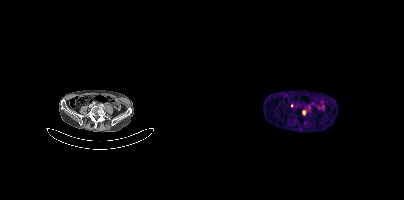
Technique: Left: CT. Right: PSMA PET, same axial level, [68Ga]Ga-PSMA-11 tracer. PET matrix 200×200, 4.1 mm in-plane voxel size.
Findings: Coordinates are pixels of the whole 404×200 image, on the PET (right) panel. PSMA-avid tumor lesion bounding box (x1, y1, x2, y2): x1=302 y1=110 x2=305 y2=114.